Paired axial CT (left) and PSMA PET (right), [68Ga]Ga-PSMA-11 tracer. Slice position z = 570 mm. PET matrix 200×200, 4.1 mm in-plane voxel size.
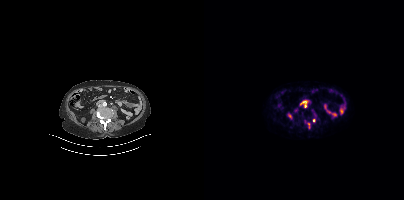
Coordinates are pixels of the whole 404×200 image, on the PET (right) panel. PSMA-avid tumor lesion bounding boxes (partial; 1 more focus not listed):
| # | x0 | y0 | x1 | y1 |
|---|---|---|---|---|
| 1 | 304 | 102 | 307 | 107 |
| 2 | 307 | 122 | 310 | 129 |
Small PSMA-avid foci (2 to 4 PET voxels across) near (center x, center y): (295, 109); (313, 120).